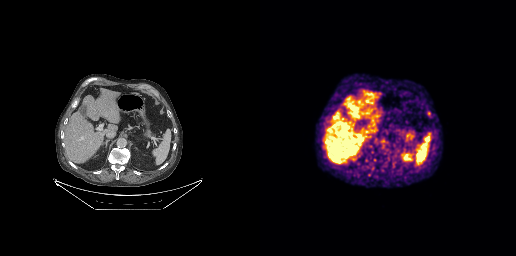
Left: CT. Right: PSMA PET, same axial level, [18F]PSMA-1007 tracer. Slice 159 of 263. Coordinates are pixels of the whole 516×256 image, on the PET (right) panel. PSMA-avid tumor lesion bounding box (x0,y0,x1,y1): [427,111,430,116].